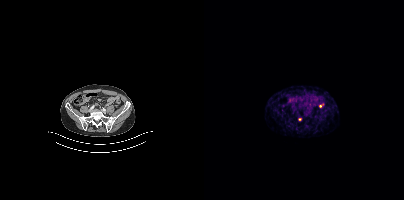
Technique: Two-panel axial: CT | PSMA PET, 68Ga-PSMA tracer. PET matrix 200×200, 4.1 mm in-plane voxel size.
Findings: Coordinates are pixels of the whole 404×200 image, on the PET (right) panel. Small PSMA-avid foci (2 to 4 PET voxels across) near (center x, center y): (299, 119) | (320, 105).